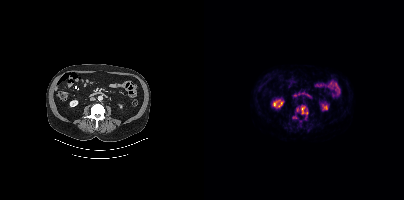
{"modality":"PSMA PET/CT","view":"axial","tracer":"[18F]PSMA-1007","image_size":[404,200],"boxes_on":"pet_panel","coord_format":"x0,y0,x1,y1","partial":true,"lesion_bboxes":[[301,106,307,114]],"small_foci_centers":[[297,109]]}